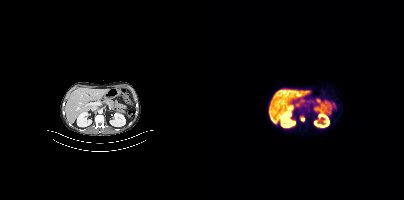
Left: CT. Right: PSMA PET, same axial level, 18F-PSMA tracer. Acquired on Siemens Biograph mCT Flow 20. Slice position z = -604 mm.
Coordinates are pixels of the whole 404×200 image, on the PET (right) panel. PSMA-avid tumor lesion bounding boxes:
| # | x0 | y0 | x1 | y1 |
|---|---|---|---|---|
| 1 | 300 | 116 | 304 | 121 |